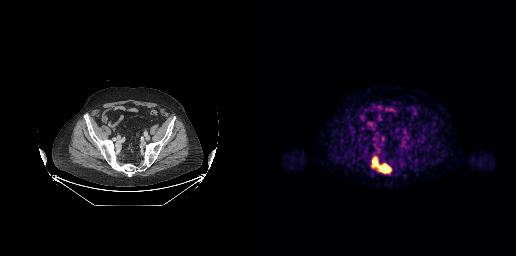
{"modality":"PSMA PET/CT","view":"axial","tracer":"18F","image_size":[516,256],"boxes_on":"pet_panel","coord_format":"x0,y0,x1,y1","lesion_bboxes":[[371,156,391,173]]}